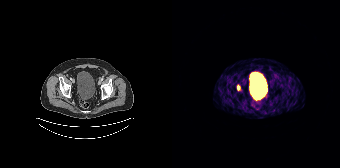
{"modality":"PSMA PET/CT","view":"axial","tracer":"[68Ga]Ga-PSMA-11","image_size":[340,168],"boxes_on":"pet_panel","coord_format":"x0,y0,x1,y1","lesion_bboxes":[[237,85,239,90]]}